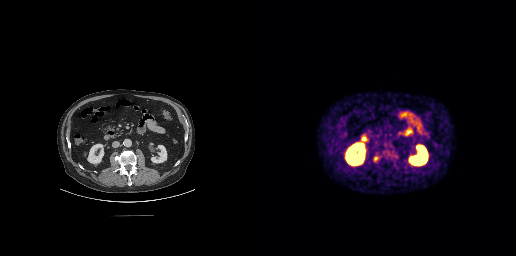
Coordinates are pixels of the whole 516×256 image, on the PET (right) panel. PSMA-avid tumor lesion bounding box (x0, y0)-(x1, y1): (373, 156)-(379, 161).